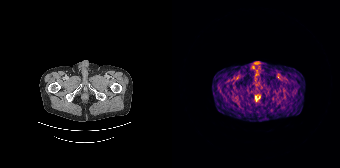
{"modality":"PSMA PET/CT","view":"axial","tracer":"68Ga-PSMA","image_size":[340,168],"boxes_on":"pet_panel","coord_format":"x0,y0,x1,y1","psma_avid_lesions":false}